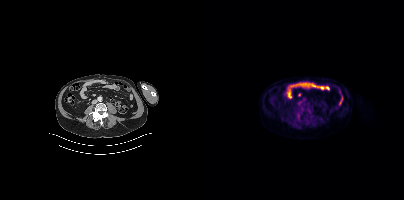
Findings: No tumor lesions annotated on this slice.
- Left: CT. Right: PSMA PET, same axial level, 18F-PSMA tracer